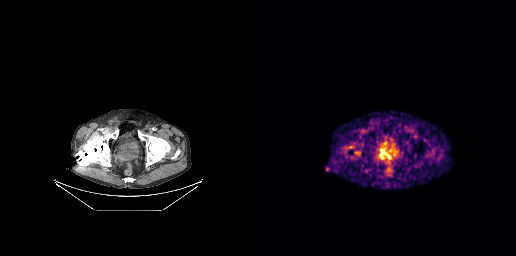
Findings: Coordinates are pixels of the whole 516×256 image, on the PET (right) panel. PSMA-avid tumor lesion bounding box (x0, y0)-(x1, y1): (377, 148)-(391, 162).
Technique: Left: CT. Right: PSMA PET, same axial level, 68Ga-PSMA tracer. PET matrix 256×256, 2.7 mm in-plane voxel size.